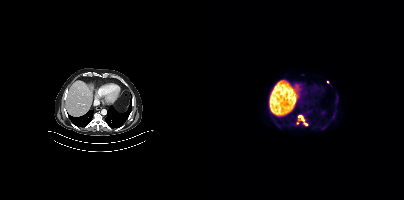
Two-panel axial: CT | PSMA PET, [18F]PSMA-1007 tracer. Slice position z = -392 mm. Coordinates are pixels of the whole 404×200 image, on the PET (right) panel. PSMA-avid tumor lesion bounding box (x1, y1, x2, y2): x1=298 y1=115 x2=308 y2=125. Small PSMA-avid foci (2 to 4 PET voxels across) near (center x, center y): (297, 123) / (327, 82).